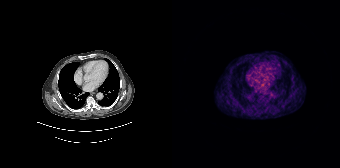
{"modality":"PSMA PET/CT","view":"axial","tracer":"68Ga","image_size":[340,168],"boxes_on":"pet_panel","coord_format":"x0,y0,x1,y1","psma_avid_lesions":false}